- Left: CT. Right: PSMA PET, same axial level, [18F]PSMA-1007 tracer
- slice 110 of 165
- PET matrix 168×168, 4.1 mm in-plane voxel size
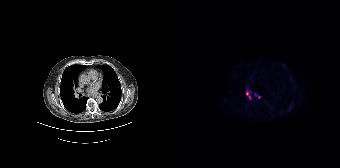
Findings: Coordinates are pixels of the whole 340×168 image, on the PET (right) panel. PSMA-avid tumor lesion bounding box (x1, y1, x2, y2): x1=246 y1=92 x2=250 y2=98. Small PSMA-avid focus (2 to 4 PET voxels across) near (center x, center y): (258, 96).